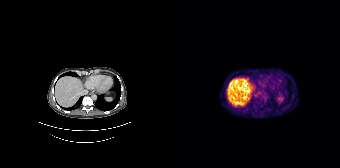
{"modality":"PSMA PET/CT","view":"axial","tracer":"68Ga-PSMA","image_size":[340,168],"boxes_on":"pet_panel","coord_format":"x0,y0,x1,y1","psma_avid_lesions":false}